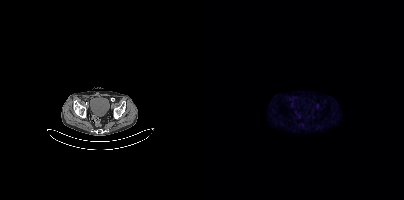
No PSMA-avid tumor lesions on this slice. Two-panel axial: CT | PSMA PET, 18F tracer. Acquired on Siemens Biograph mCT Flow 20.